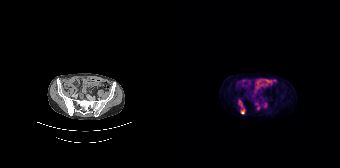
Coordinates are pixels of the whole 340×168 image, on the PET (right) panel. PSMA-avid tumor lesion bounding boxes (x0, y0)-(x1, y1): (238, 100)-(245, 113) / (262, 101)-(267, 108) / (256, 105)-(260, 109). Small PSMA-avid focus (2 to 4 PET voxels across) near (center x, center y): (282, 96).